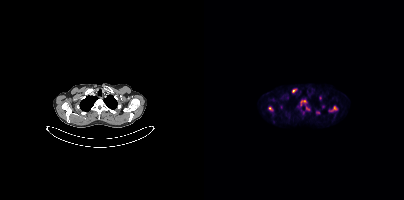
Paired axial CT (left) and PSMA PET (right), 18F-PSMA tracer. Slice position z = -968 mm. PET matrix 200×200, 4.1 mm in-plane voxel size.
Coordinates are pixels of the whole 404×200 image, on the PET (right) panel. PSMA-avid tumor lesion bounding boxes (partial; 1 more focus not listed):
| # | x0 | y0 | x1 | y1 |
|---|---|---|---|---|
| 1 | 300 | 99 | 309 | 110 |
| 2 | 328 | 106 | 338 | 112 |
| 3 | 268 | 106 | 273 | 111 |
| 4 | 292 | 88 | 297 | 93 |
Small PSMA-avid foci (2 to 4 PET voxels across) near (center x, center y): (317, 112); (320, 97); (323, 106).